- Two-panel axial: CT | PSMA PET, 18F-PSMA tracer
- PET matrix 200×200, 4.1 mm in-plane voxel size
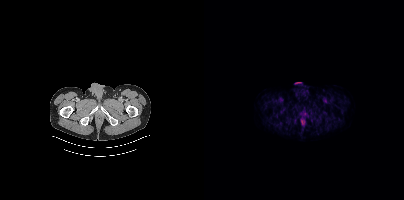
Findings: Negative for PSMA-avid disease on this slice.